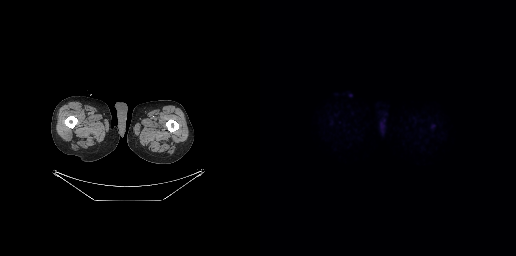
Findings: This slice has no annotated PSMA-avid lesion.
Technique: Left: CT. Right: PSMA PET, same axial level, [18F]PSMA-1007 tracer.